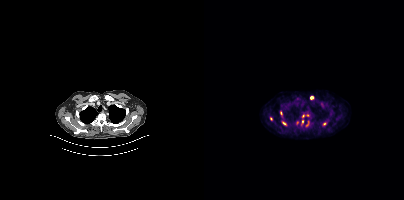
Coordinates are pixels of the whole 404×200 image, on the PET (right) panel. PSMA-avid tumor lesion bounding boxes:
| # | x0 | y0 | x1 | y1 |
|---|---|---|---|---|
| 1 | 282 | 121 | 286 | 125 |
| 2 | 306 | 121 | 308 | 126 |
| 3 | 301 | 120 | 303 | 124 |
Small PSMA-avid foci (2 to 4 PET voxels across) near (center x, center y): (311, 97); (281, 112); (303, 116); (271, 118); (324, 123); (307, 115); (297, 122).
Paired axial CT (left) and PSMA PET (right), 18F-PSMA tracer. Acquired on Siemens Biograph mCT Flow 20.